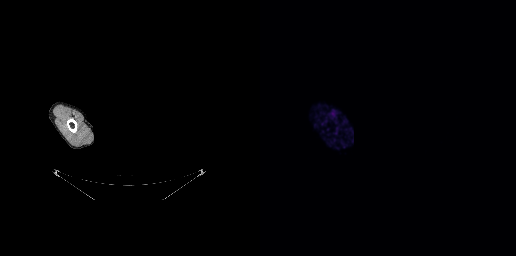
This slice has no annotated PSMA-avid lesion. A rectangle over the head was blacked out to remove identifiable facial features. Paired axial CT (left) and PSMA PET (right), 68Ga-PSMA tracer. Acquired on GE Discovery 690. PET matrix 256×256, 2.7 mm in-plane voxel size.